Two-panel axial: CT | PSMA PET, 18F tracer. Slice 241 of 427. PET matrix 200×200, 4.1 mm in-plane voxel size.
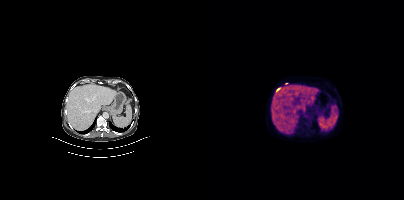
Only PSMA-avid lesion pieces thinner than 2 PET voxels on this slice (not listed).